- Left: CT. Right: PSMA PET, same axial level, 18F tracer
- acquired on GE Discovery 690
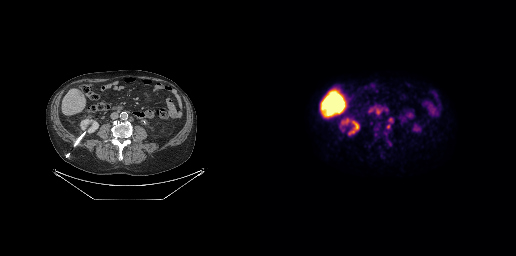
Findings: Coordinates are pixels of the whole 516×256 image, on the PET (right) panel. PSMA-avid tumor lesion bounding box (x0,y0,x1,y1): [386,118,393,129]. Small PSMA-avid focus (2 to 4 PET voxels across) near (center x, center y): (385, 133).